Technique: Left: CT. Right: PSMA PET, same axial level, 18F-PSMA tracer. acquired on Siemens Biograph 64-4R TruePoint. slice position z = -792 mm.
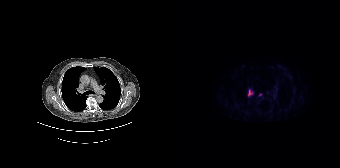
Findings: Coordinates are pixels of the whole 340×168 image, on the PET (right) panel. (showing 1 of 2 foci) PSMA-avid tumor lesion bounding box (x0,y0,x1,y1): [248,90,252,95].